Two-panel axial: CT | PSMA PET, 68Ga tracer. Acquired on Siemens Biograph mCT Flow 20. Slice position z = -1062 mm. PET matrix 200×200, 4.1 mm in-plane voxel size.
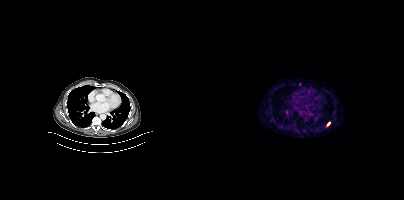
Coordinates are pixels of the whole 404×200 image, on the PET (right) panel. Small PSMA-avid focus (2 to 4 PET voxels across) near (center x, center y): (328, 123).